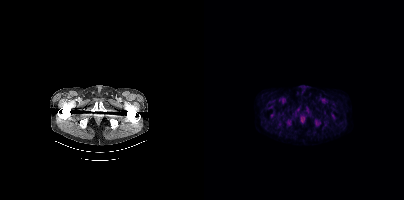
{"image_size":[404,200],"boxes_on":"pet_panel","coord_format":"x0,y0,x1,y1","psma_avid_lesions":false,"modality":"PSMA PET/CT","view":"axial","tracer":"18F-PSMA"}